Left: CT. Right: PSMA PET, same axial level, [18F]PSMA-1007 tracer. Acquired on Siemens Biograph mCT Flow 20. Slice 68 of 405. PET matrix 200×200, 4.1 mm in-plane voxel size.
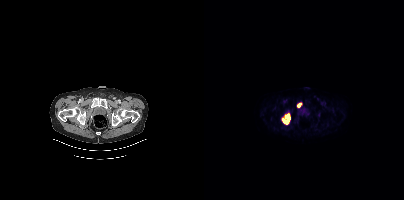
Coordinates are pixels of the whole 404×200 image, on the PET (right) panel. PSMA-avid tumor lesion bounding boxes (x1, y1, x2, y2): x1=283 y1=114 x2=289 y2=122; x1=297 y1=103 x2=301 y2=107. Small PSMA-avid focus (2 to 4 PET voxels across) near (center x, center y): (287, 123).